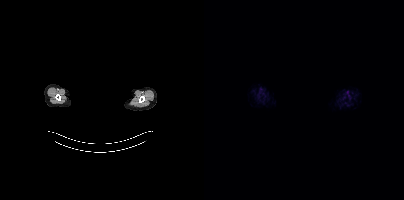
An anonymization step blacked out a rectangle over the head in this scan.
No tumor lesions annotated on this slice.